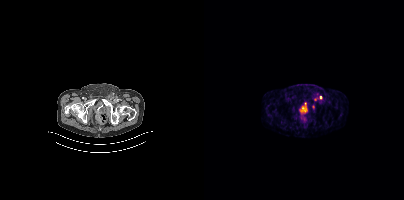
Coordinates are pixels of the whole 404×200 image, on the PET (right) panel. Small PSMA-avid foci (2 to 4 PET voxels across) near (center x, center y): (313, 106) (320, 97) (305, 103).
modality: PSMA PET/CT | tracer: 68Ga | view: axial | PET matrix: 200×200